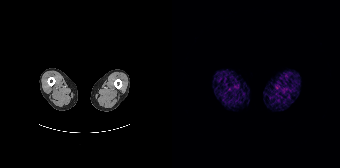
{"modality":"PSMA PET/CT","view":"axial","tracer":"68Ga","image_size":[340,168],"boxes_on":"pet_panel","coord_format":"x0,y0,x1,y1","psma_avid_lesions":false}